modality: PSMA PET/CT | tracer: [18F]PSMA-1007 | view: axial | PET matrix: 200×200
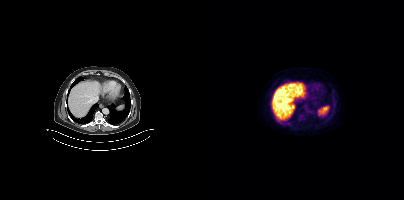
No PSMA-avid tumor lesions on this slice.